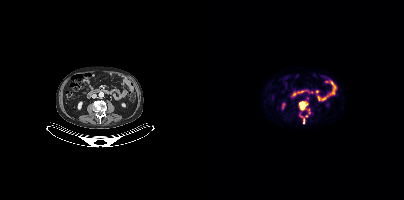
Coordinates are pixels of the whole 404×200 image, on the PET (right) panel. (showing 4 of 5 foci) PSMA-avid tumor lesion bounding boxes (x1, y1, x2, y2): x1=299 y1=102 x2=305 y2=110; x1=299 y1=115 x2=304 y2=123. Small PSMA-avid foci (2 to 4 PET voxels across) near (center x, center y): (309, 110); (306, 116).